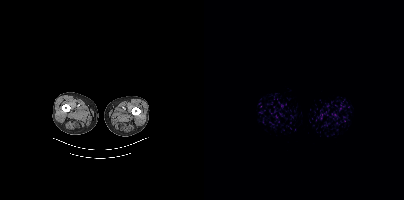
{"modality":"PSMA PET/CT","view":"axial","tracer":"[18F]PSMA-1007","image_size":[404,200],"boxes_on":"pet_panel","coord_format":"x0,y0,x1,y1","psma_avid_lesions":false}